Paired axial CT (left) and PSMA PET (right), 68Ga tracer. Acquired on Siemens Biograph 64-4R TruePoint. Slice position z = -1399 mm.
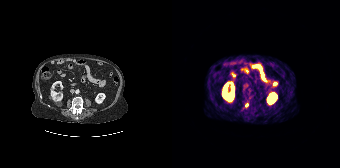
Coordinates are pixels of the whole 340×168 image, on the PET (right) panel. Small PSMA-avid focus (2 to 4 PET voxels across) near (center x, center y): (246, 105).